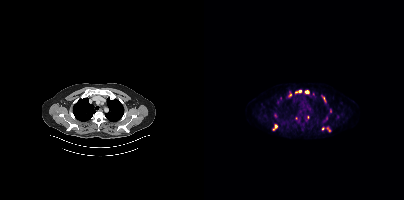
{"modality":"PSMA PET/CT","view":"axial","tracer":"18F-PSMA","image_size":[404,200],"boxes_on":"pet_panel","coord_format":"x0,y0,x1,y1","partial":true,"lesion_bboxes":[[295,90,301,92],[305,90,309,93],[273,125,277,129],[322,96,325,101]],"small_foci_centers":[[323,128],[290,94]]}